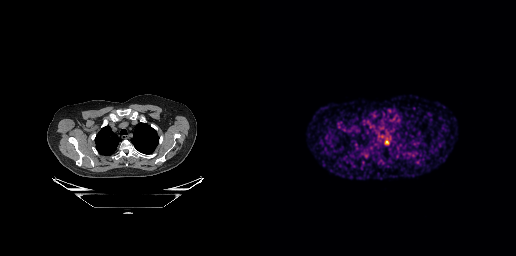
Coordinates are pixels of the whole 516×256 image, on the PET (right) panel. Small PSMA-avid focus (2 to 4 PET voxels across) near (center x, center y): (387, 142). Paired axial CT (left) and PSMA PET (right), 68Ga-PSMA tracer.